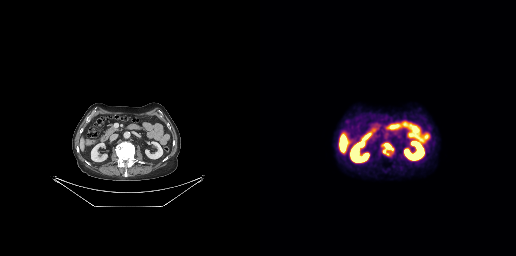
- Two-panel axial: CT | PSMA PET, 18F tracer
- PET matrix 256×256, 2.7 mm in-plane voxel size
Findings: Coordinates are pixels of the whole 516×256 image, on the PET (right) panel. PSMA-avid tumor lesion bounding box (x1, y1, x2, y2): x1=381 y1=142 x2=394 y2=156.